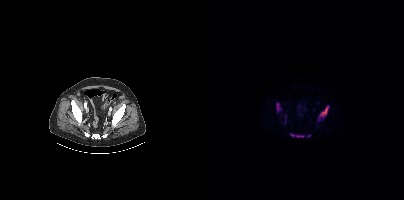
{"modality":"PSMA PET/CT","view":"axial","tracer":"18F","image_size":[404,200],"boxes_on":"pet_panel","coord_format":"x0,y0,x1,y1","partial":true,"lesion_bboxes":[[318,105,329,120],[290,133,304,137],[276,102,280,111]],"small_foci_centers":[[308,136]]}